- Paired axial CT (left) and PSMA PET (right), [68Ga]Ga-PSMA-11 tracer
- acquired on GE Discovery 690
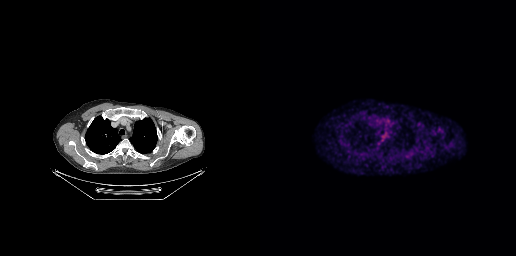
Findings: This slice has no annotated PSMA-avid lesion.